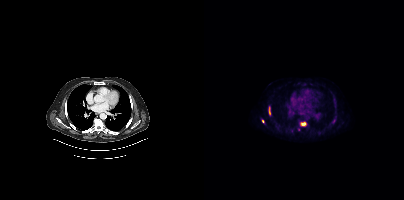
{"image_size":[404,200],"boxes_on":"pet_panel","coord_format":"x0,y0,x1,y1","lesion_bboxes":[[268,106,270,115],[300,122,305,125],[332,116,336,123]],"small_foci_centers":[[262,121],[298,129],[291,131]],"modality":"PSMA PET/CT","view":"axial","tracer":"18F"}